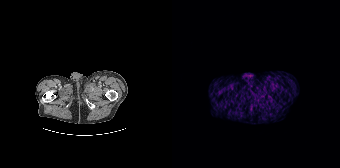
- Two-panel axial: CT | PSMA PET, 68Ga-PSMA tracer
- acquired on Siemens Biograph 64-4R TruePoint
- PET matrix 168×168, 4.1 mm in-plane voxel size
Findings: No tumor lesions annotated on this slice.